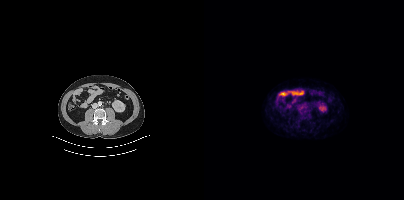
Technique: Paired axial CT (left) and PSMA PET (right), [18F]PSMA-1007 tracer. acquired on Siemens Biograph mCT Flow 20. slice position z = -700 mm.
Findings: No PSMA-avid tumor lesions on this slice.